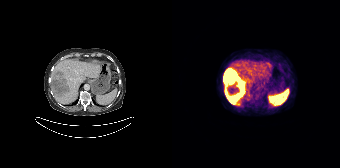
modality: PSMA PET/CT | tracer: [68Ga]Ga-PSMA-11 | view: axial
Coordinates are pixels of the whole 340×168 image, on the PET (right) panel. PSMA-avid tumor lesion bounding box (x0,y0,x1,y1): [224,69,244,105].